Technique: Paired axial CT (left) and PSMA PET (right), [18F]PSMA-1007 tracer. acquired on GE Discovery 690. PET matrix 256×256, 2.7 mm in-plane voxel size.
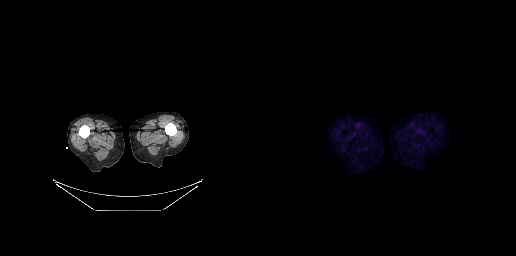
Findings: No tumor lesions annotated on this slice.